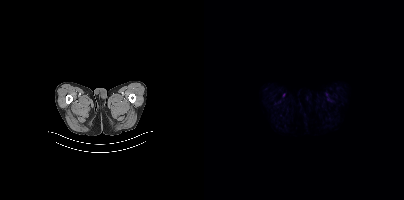
Negative for PSMA-avid disease on this slice.